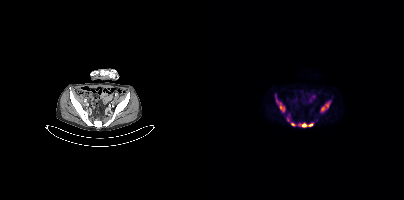
- Two-panel axial: CT | PSMA PET, 18F-PSMA tracer
- PET matrix 200×200, 4.1 mm in-plane voxel size
Findings: Coordinates are pixels of the whole 404×200 image, on the PET (right) panel. PSMA-avid tumor lesion bounding boxes (x0, y0)-(x1, y1): (275, 94)-(285, 112) | (298, 122)-(313, 127) | (321, 101)-(330, 112) | (291, 122)-(295, 126) | (287, 114)-(289, 121).